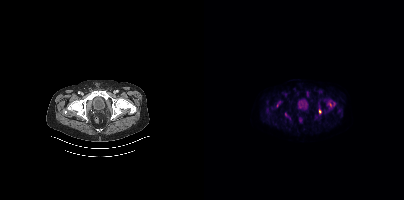
Findings: Coordinates are pixels of the whole 404×200 image, on the PET (right) panel. (showing 4 of 5 foci) PSMA-avid tumor lesion bounding boxes (x0,y0,x1,y1): [328,101,331,106], [319,109,321,113]. Small PSMA-avid foci (2 to 4 PET voxels across) near (center x, center y): (277, 105), (285, 114).
Technique: Left: CT. Right: PSMA PET, same axial level, 18F tracer. PET matrix 200×200, 4.1 mm in-plane voxel size.